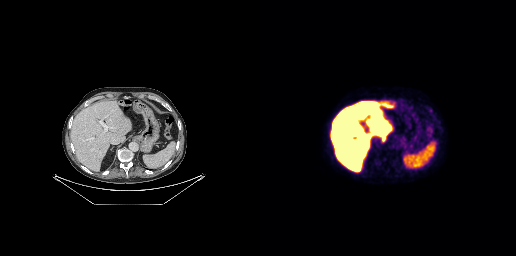
Findings: Only PSMA-avid lesion pieces thinner than 2 PET voxels on this slice (not listed).
Technique: Paired axial CT (left) and PSMA PET (right), 18F tracer. acquired on GE Discovery 690. slice 164 of 263. PET matrix 256×256, 2.7 mm in-plane voxel size.